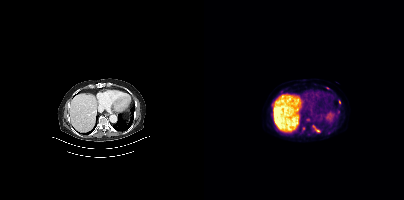
Coordinates are pixels of the whole 404×200 image, on the PET (right) panel. PSMA-avid tumor lesion bounding boxes (x0, y0)-(x1, y1): (313, 126)-(320, 132); (302, 127)-(304, 131). Small PSMA-avid foci (2 to 4 PET voxels across) near (center x, center y): (339, 101); (327, 88); (281, 92); (338, 111); (277, 95).
modality: PSMA PET/CT | tracer: [18F]PSMA-1007 | view: axial | PET matrix: 200×200